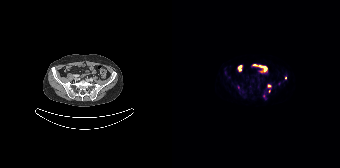
Paired axial CT (left) and PSMA PET (right), 18F-PSMA tracer. Coordinates are pixels of the whole 340×168 image, on the PET (right) panel. (showing 2 of 3 foci) Small PSMA-avid foci (2 to 4 PET voxels across) near (center x, center y): (285, 77) | (269, 86).